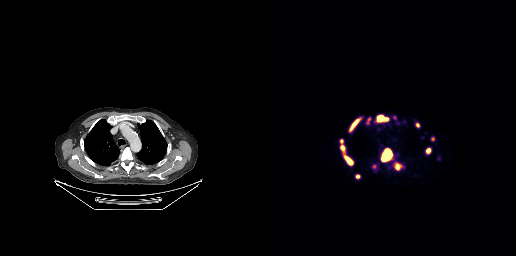
modality: PSMA PET/CT | tracer: [68Ga]Ga-PSMA-11 | view: axial
Coordinates are pixels of the whole 516×256 image, on the PET (right) panel. (showing 12 of 13 foci) PSMA-avid tumor lesion bounding boxes (x1, y1, x2, y2): x1=382 y1=149 x2=391 y2=160 | x1=350 y1=119 x2=359 y2=130 | x1=345 y1=156 x2=352 y2=164 | x1=378 y1=116 x2=387 y2=120 | x1=366 y1=117 x2=370 y2=124 | x1=426 y1=148 x2=430 y2=153 | x1=340 y1=146 x2=344 y2=151 | x1=356 y1=174 x2=360 y2=178 | x1=431 y1=137 x2=434 y2=141 | x1=340 y1=139 x2=343 y2=144 | x1=416 y1=123 x2=419 y2=127. Small PSMA-avid focus (2 to 4 PET voxels across) near (center x, center y): (438, 158).